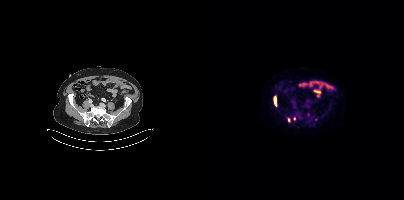
{"modality":"PSMA PET/CT","view":"axial","tracer":"18F","image_size":[404,200],"boxes_on":"pet_panel","coord_format":"x0,y0,x1,y1","partial":true,"lesion_bboxes":[[273,96,277,106],[288,118,290,122]],"small_foci_centers":[[294,118]]}